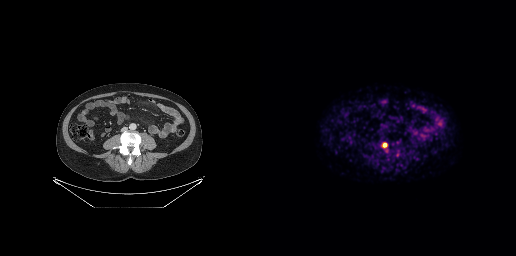
{"modality":"PSMA PET/CT","view":"axial","tracer":"68Ga-PSMA","image_size":[516,256],"boxes_on":"pet_panel","coord_format":"x0,y0,x1,y1","lesion_bboxes":[],"small_foci_centers":[[384,144]]}